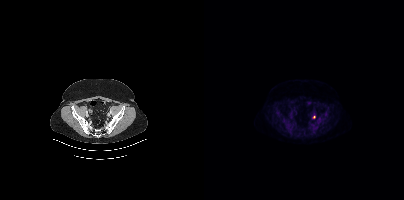
Coordinates are pixels of the whole 404×200 image, on the PET (right) panel. Small PSMA-avid focus (2 to 4 PET voxels across) near (center x, center y): (314, 117).